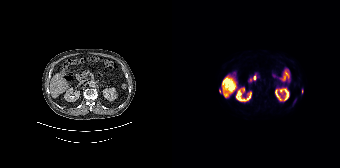
Findings: Coordinates are pixels of the whole 340×168 image, on the PET (right) panel. PSMA-avid tumor lesion bounding box (x0,y0,x1,y1): [302,89,303,93]. Small PSMA-avid focus (2 to 4 PET voxels across) near (center x, center y): (219, 91).
- Two-panel axial: CT | PSMA PET, [18F]PSMA-1007 tracer
- slice 78 of 165